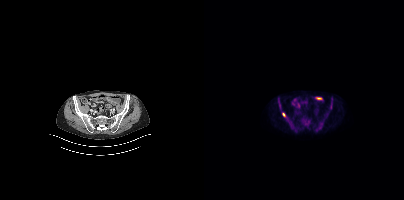
{"modality":"PSMA PET/CT","view":"axial","tracer":"18F","image_size":[404,200],"boxes_on":"pet_panel","coord_format":"x0,y0,x1,y1","lesion_bboxes":[],"small_foci_centers":[[283,114]]}